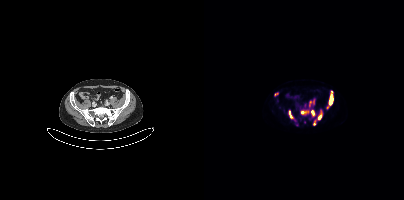
{"modality":"PSMA PET/CT","view":"axial","tracer":"18F-PSMA","image_size":[404,200],"boxes_on":"pet_panel","coord_format":"x0,y0,x1,y1","partial":true,"lesion_bboxes":[[329,91,332,104],[300,110,306,115],[318,111,322,119],[289,111,293,119],[274,93,278,95],[309,101,311,105],[313,99,314,103]],"small_foci_centers":[[312,112],[314,124],[327,107]]}